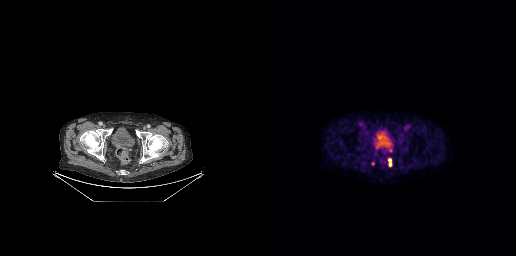
Two-panel axial: CT | PSMA PET, [18F]PSMA-1007 tracer. PET matrix 256×256, 2.7 mm in-plane voxel size. Coordinates are pixels of the whole 516×256 image, on the PET (right) panel. Small PSMA-avid foci (2 to 4 PET voxels across) near (center x, center y): (390, 164) | (389, 160).